Technique: Two-panel axial: CT | PSMA PET, [18F]PSMA-1007 tracer. acquired on Siemens Biograph mCT Flow 20. slice position z = -898 mm.
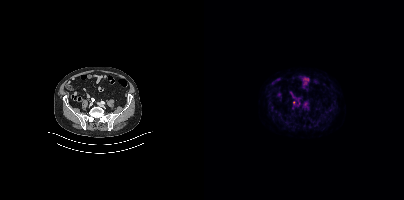
Findings: Coordinates are pixels of the whole 404×200 image, on the PET (right) panel. Small PSMA-avid focus (2 to 4 PET voxels across) near (center x, center y): (293, 102).